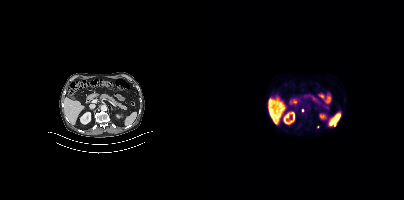
{"modality":"PSMA PET/CT","view":"axial","tracer":"[18F]PSMA-1007","image_size":[404,200],"boxes_on":"pet_panel","coord_format":"x0,y0,x1,y1","partial":true,"lesion_bboxes":[],"small_foci_centers":[[317,126]]}